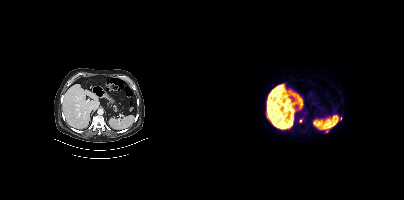
Technique: Two-panel axial: CT | PSMA PET, [18F]PSMA-1007 tracer. PET matrix 200×200, 4.1 mm in-plane voxel size.
Findings: Coordinates are pixels of the whole 404×200 image, on the PET (right) panel. Small PSMA-avid foci (2 to 4 PET voxels across) near (center x, center y): (326, 131); (301, 120); (340, 118).